Paired axial CT (left) and PSMA PET (right), 18F-PSMA tracer. Acquired on Siemens Biograph mCT Flow 20. Slice position z = -1530 mm.
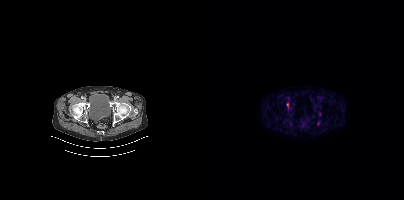
Coordinates are pixels of the whole 404×200 image, on the PET (right) panel. (showing 1 of 2 foci) PSMA-avid tumor lesion bounding box (x0, y0)-(x1, y1): (287, 103)-(288, 107).